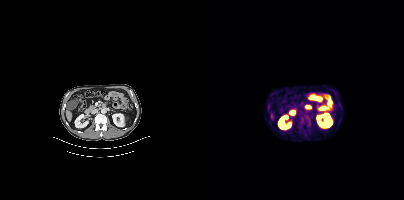
Coordinates are pixels of the whole 404×200 image, on the PET (right) panel. PSMA-avid tumor lesion bounding boxes (x0, y0)-(x1, y1): (299, 115)-(311, 127) | (303, 133)-(306, 137).